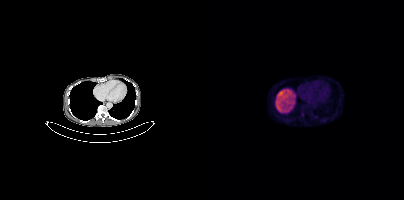
{"modality":"PSMA PET/CT","view":"axial","tracer":"18F-PSMA","image_size":[404,200],"boxes_on":"pet_panel","coord_format":"x0,y0,x1,y1","lesion_bboxes":[],"small_foci_centers":[[323,120],[302,114],[316,117]]}